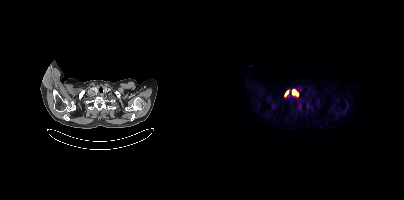
Paired axial CT (left) and PSMA PET (right), 18F tracer. Acquired on Siemens Biograph mCT Flow 20. Slice position z = -367 mm. Coordinates are pixels of the whole 404×200 image, on the PET (right) panel. PSMA-avid tumor lesion bounding boxes (x0,y0,x1,y1): [292,90,298,95]; [285,91,288,96].